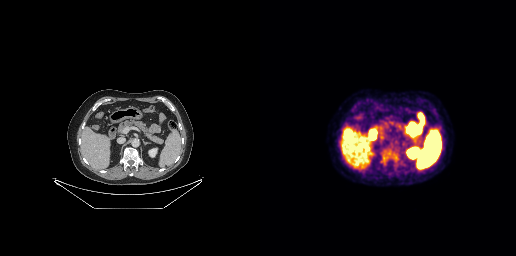
{"modality":"PSMA PET/CT","view":"axial","tracer":"18F","image_size":[516,256],"boxes_on":"pet_panel","coord_format":"x0,y0,x1,y1","psma_avid_lesions":false}